Two-panel axial: CT | PSMA PET, [18F]PSMA-1007 tracer. Acquired on Siemens Biograph mCT Flow 20.
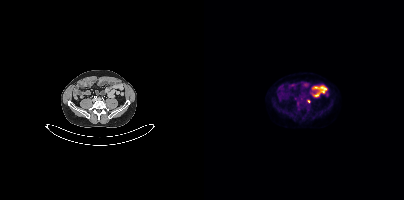
Coordinates are pixels of the whole 404×200 image, on the PET (right) panel. Small PSMA-avid focus (2 to 4 PET voxels across) near (center x, center y): (308, 101).